modality: PSMA PET/CT | tracer: 18F | view: axial | PET matrix: 168×168
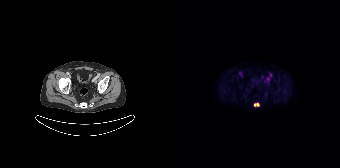
Coordinates are pixels of the whole 340×168 image, on the PET (right) panel. PSMA-avid tumor lesion bounding box (x0, y0)-(x1, y1): (254, 103)-(259, 106).